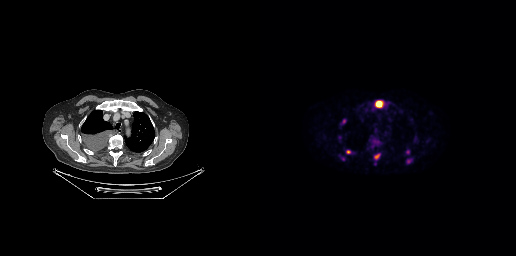
Findings: Coordinates are pixels of the whole 516×256 image, on the PET (right) panel. (showing 6 of 7 foci) PSMA-avid tumor lesion bounding boxes (x1, y1, x2, y2): x1=375 y1=100 x2=384 y2=107 | x1=346 y1=150 x2=350 y2=153 | x1=342 y1=119 x2=345 y2=123 | x1=407 y1=159 x2=411 y2=163 | x1=375 y1=154 x2=379 y2=158. Small PSMA-avid focus (2 to 4 PET voxels across) near (center x, center y): (407, 151).
Technique: Paired axial CT (left) and PSMA PET (right), 18F tracer. slice 235 of 299.